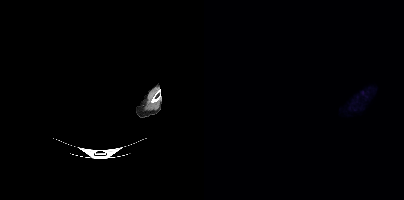
Left: CT. Right: PSMA PET, same axial level, 18F-PSMA tracer. Slice 387 of 411. A rectangle over the head was blacked out to remove identifiable facial features. No tumor lesions annotated on this slice.